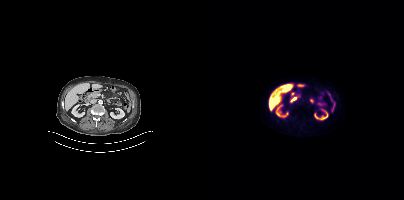
{"modality":"PSMA PET/CT","view":"axial","tracer":"18F","image_size":[404,200],"boxes_on":"pet_panel","coord_format":"x0,y0,x1,y1","psma_avid_lesions":false}